modality: PSMA PET/CT | tracer: 18F | view: axial
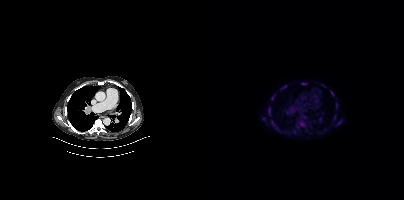
Coordinates are pixels of the whole 404×200 image, on the PET (right) panel. (showing 14 of 15 foci) PSMA-avid tumor lesion bounding boxes (x0,y0,x1,y1): [296,120,306,128], [268,107,270,115], [286,108,290,113], [271,121,274,125], [281,85,286,89], [330,91,333,95], [271,95,274,100], [302,83,306,84], [336,103,337,107], [302,116,306,118]. Small PSMA-avid foci (2 to 4 PET voxels across) near (center x, center y): (339, 122), (263, 119), (320, 119), (334, 117).